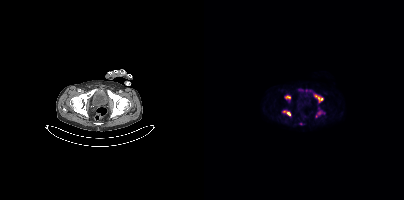
Findings: Coordinates are pixels of the whole 404×200 image, on the PET (right) panel. (showing 4 of 6 foci) PSMA-avid tumor lesion bounding boxes (x1, y1, x2, y2): x1=314 y1=94 x2=323 y2=102 | x1=282 y1=110 x2=290 y2=115 | x1=284 y1=95 x2=290 y2=100 | x1=316 y1=111 x2=322 y2=117.
- Paired axial CT (left) and PSMA PET (right), 18F-PSMA tracer